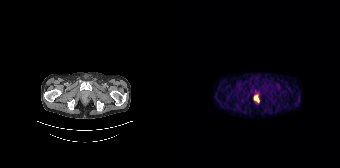
modality: PSMA PET/CT | tracer: 68Ga | view: axial
Coordinates are pixels of the whole 340×168 image, on the PET (right) panel. PSMA-avid tumor lesion bounding box (x0,y0,x1,y1): [254,96,258,100].